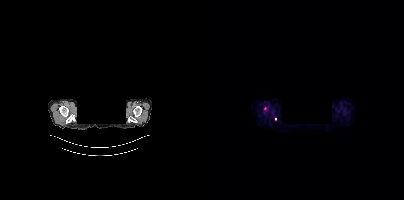
A rectangle over the head was blacked out to remove identifiable facial features.
Coordinates are pixels of the whole 404×200 image, on the PET (right) panel. Small PSMA-avid foci (2 to 4 PET voxels across) near (center x, center y): (265, 108) / (275, 118).